Left: CT. Right: PSMA PET, same axial level, [18F]PSMA-1007 tracer. Acquired on Siemens Biograph mCT Flow 20. PET matrix 200×200, 4.1 mm in-plane voxel size.
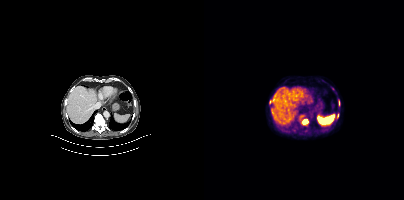
Coordinates are pixels of the whole 404×200 image, on the PET (right) panel. PSMA-avid tumor lesion bounding boxes (partial; 1 more focus not listed):
| # | x0 | y0 | x1 | y1 |
|---|---|---|---|---|
| 1 | 302 | 119 | 308 | 124 |
| 2 | 337 | 114 | 338 | 118 |
Small PSMA-avid focus (2 to 4 PET voxels across) near (center x, center y): (270, 101).